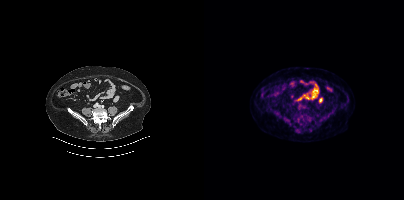
No tumor lesions annotated on this slice.